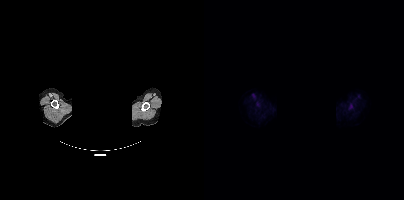
An anonymization step blacked out a rectangle over the head in this scan.
Coordinates are pixels of the whole 404×200 image, on the PET (right) panel. PSMA-avid tumor lesion bounding box (x1, y1, x2, y2): x1=348 y1=104 x2=353 y2=108.